Any black rectangle here is a de-identification mask. Paired axial CT (left) and PSMA PET (right), 18F tracer. Slice 386 of 448.
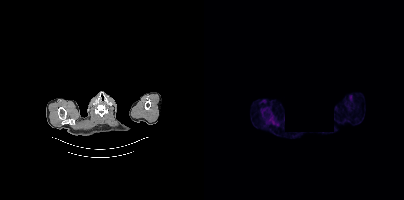
Coordinates are pixels of the whole 404×200 image, on the PET (right) panel. Small PSMA-avid focus (2 to 4 PET voxels across) near (center x, center y): (264, 109).